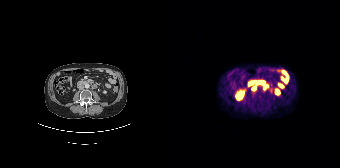
Findings: Coordinates are pixels of the whole 340×168 image, on the PET (right) panel. PSMA-avid tumor lesion bounding boxes (x1, y1, x2, y2): x1=263 y1=84 x2=268 y2=89; x1=252 y1=86 x2=256 y2=90. Small PSMA-avid focus (2 to 4 PET voxels across) near (center x, center y): (256, 83).
- Paired axial CT (left) and PSMA PET (right), 68Ga-PSMA tracer
- slice 68 of 165